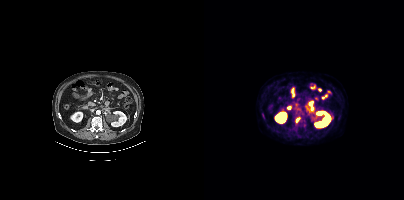
modality: PSMA PET/CT | tracer: [18F]PSMA-1007 | view: axial | PET matrix: 200×200
Coordinates are pixels of the whole 404×200 image, on the PET (right) panel. Small PSMA-avid focus (2 to 4 PET voxels across) near (center x, center y): (297, 119).